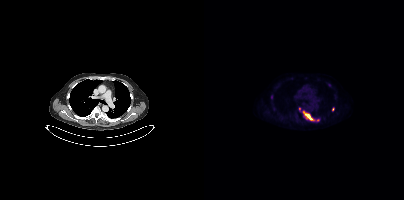
Coordinates are pixels of the whole 404×200 image, on the PET (right) panel. PSMA-avid tumor lesion bounding boxes (x0, y0)-(x1, y1): (302, 110)-(319, 121); (299, 107)-(300, 111). Small PSMA-avid focus (2 to 4 PET voxels across) near (center x, center y): (333, 109).